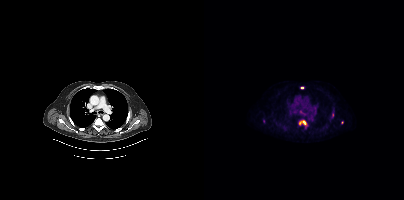
- Paired axial CT (left) and PSMA PET (right), 18F tracer
- acquired on Siemens Biograph mCT Flow 20
Findings: Coordinates are pixels of the whole 404×200 image, on the PET (right) panel. (showing 6 of 7 foci) PSMA-avid tumor lesion bounding box (x0, y0)-(x1, y1): (298, 120)-(306, 127). Small PSMA-avid foci (2 to 4 PET voxels across) near (center x, center y): (301, 112) | (302, 87) | (263, 121) | (332, 115) | (293, 111).